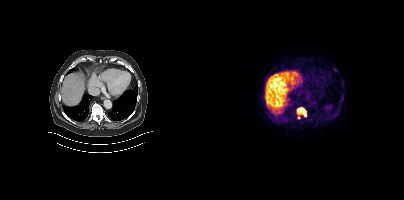
{"image_size":[404,200],"boxes_on":"pet_panel","coord_format":"x0,y0,x1,y1","lesion_bboxes":[[298,108,304,114],[332,114,337,119],[341,82,344,86],[340,98,343,102]],"small_foci_centers":[[334,69]],"modality":"PSMA PET/CT","view":"axial","tracer":"18F"}